Paired axial CT (left) and PSMA PET (right), [18F]PSMA-1007 tracer. Acquired on GE Discovery 690. Slice 200 of 263.
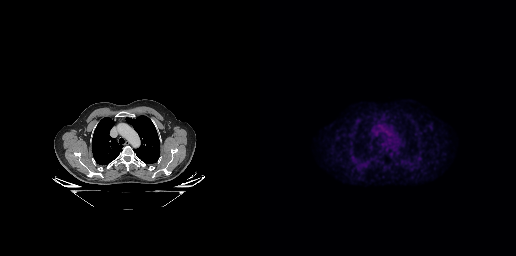
No PSMA-avid tumor lesions on this slice.